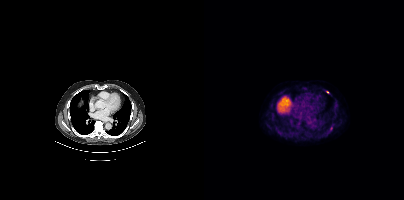
modality: PSMA PET/CT | tracer: 18F | view: axial | PET matrix: 200×200
Coordinates are pixels of the whole 404×200 image, on the PET (right) panel. Small PSMA-avid foci (2 to 4 PET voxels across) near (center x, center y): (327, 92) | (331, 128) | (280, 132).